Two-panel axial: CT | PSMA PET, [18F]PSMA-1007 tracer. Acquired on Siemens Biograph mCT Flow 20. PET matrix 200×200, 4.1 mm in-plane voxel size. Part of this slice was blanked for de-identification.
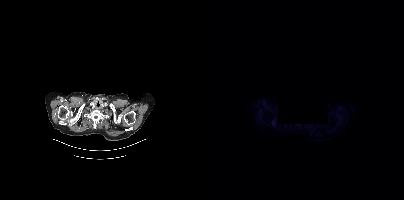
Coordinates are pixels of the whole 404×200 image, on the PET (right) panel. PSMA-avid tumor lesion bounding boxes:
| # | x0 | y0 | x1 | y1 |
|---|---|---|---|---|
| 1 | 271 | 120 | 275 | 126 |